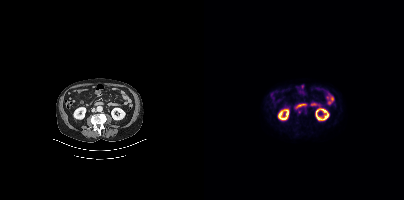
Paired axial CT (left) and PSMA PET (right), [18F]PSMA-1007 tracer. Acquired on Siemens Biograph mCT Flow 20. Slice 158 of 383. PET matrix 200×200, 4.1 mm in-plane voxel size. Coordinates are pixels of the whole 404×200 image, on the PET (right) panel. Small PSMA-avid focus (2 to 4 PET voxels across) near (center x, center y): (299, 111).